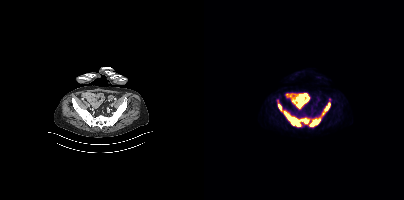
modality: PSMA PET/CT | tracer: 18F | view: axial
Coordinates are pixels of the whole 404×200 image, on the PET (right) panel. PSMA-avid tumor lesion bounding boxes (x0,y0,x1,y1): [284,112,300,126]; [310,119,319,126]; [320,103,330,117]; [300,118,308,124]; [278,104,281,110].